Technique: Two-panel axial: CT | PSMA PET, 18F-PSMA tracer. acquired on Siemens Biograph mCT Flow 20. PET matrix 200×200, 4.1 mm in-plane voxel size.
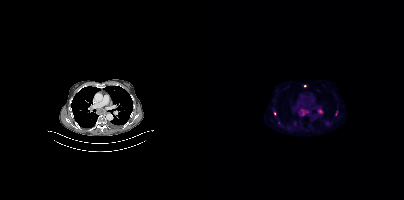
Findings: Coordinates are pixels of the whole 404×200 image, on the PET (right) panel. (showing 5 of 8 foci) PSMA-avid tumor lesion bounding boxes (x0,y0,x1,y1): [299,108,309,115], [318,109,322,113]. Small PSMA-avid foci (2 to 4 PET voxels across) near (center x, center y): (279, 122), (304, 85), (274, 113).